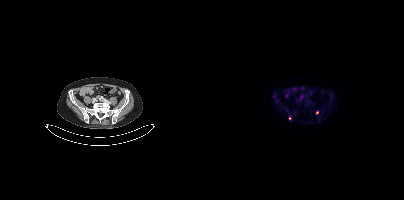
Coordinates are pixels of the whole 404×200 image, on the PET (right) panel. (showing 1 of 2 foci) Small PSMA-avid focus (2 to 4 PET voxels across) near (center x, center y): (317, 112).